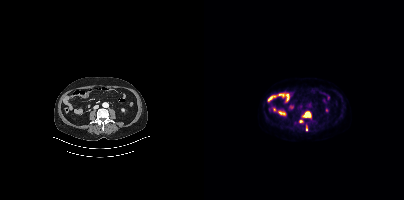
Coordinates are pixels of the whole 404×200 image, on the PET (right) panel. (showing 3 of 4 foci) PSMA-avid tumor lesion bounding boxes (x0, y0)-(x1, y1): (303, 111)-(310, 117); (306, 126)-(307, 130). Small PSMA-avid focus (2 to 4 PET voxels across) near (center x, center y): (301, 121).